modality: PSMA PET/CT | tracer: 18F-PSMA | view: axial
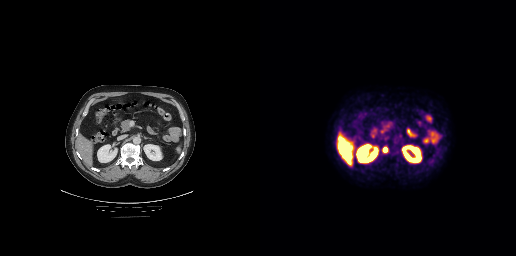
Coordinates are pixels of the whole 516×256 image, on the PET (right) panel. PSMA-avid tumor lesion bounding box (x0,y0,x1,y1): [382,147,387,152].